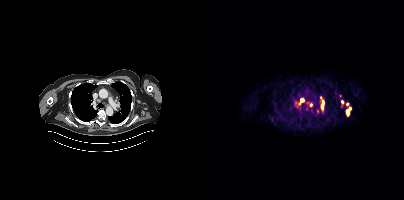
Left: CT. Right: PSMA PET, same axial level, 68Ga-PSMA tracer. Slice 326 of 429. PET matrix 200×200, 4.1 mm in-plane voxel size.
Coordinates are pixels of the whole 404×200 image, on the PET (right) panel. PSMA-avid tumor lesion bounding boxes (partial; 2 more foci not listed):
| # | x0 | y0 | x1 | y1 |
|---|---|---|---|---|
| 1 | 346 | 107 | 351 | 115 |
| 2 | 321 | 100 | 324 | 107 |
Small PSMA-avid foci (2 to 4 PET voxels across) near (center x, center y): (311, 104); (302, 100); (299, 103); (342, 102); (347, 103); (320, 97); (317, 111); (307, 102).